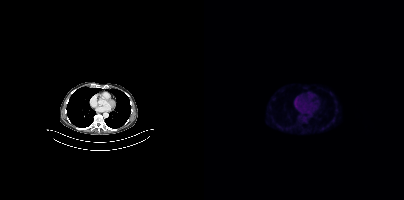
Two-panel axial: CT | PSMA PET, 18F tracer. PET matrix 200×200, 4.1 mm in-plane voxel size. No PSMA-avid tumor lesions on this slice.